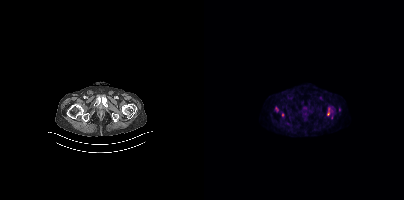
{"modality":"PSMA PET/CT","view":"axial","tracer":"18F","image_size":[404,200],"boxes_on":"pet_panel","coord_format":"x0,y0,x1,y1","lesion_bboxes":[[327,108,329,115],[275,107,278,111]],"small_foci_centers":[[282,114]]}